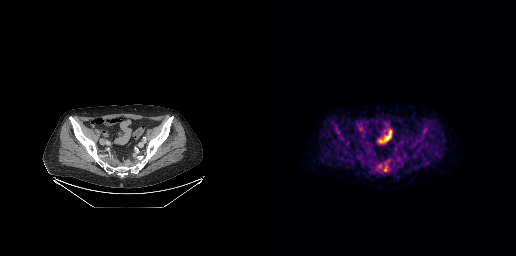
{"modality":"PSMA PET/CT","view":"axial","tracer":"18F","image_size":[516,256],"boxes_on":"pet_panel","coord_format":"x0,y0,x1,y1","partial":true,"lesion_bboxes":[]}